Paired axial CT (left) and PSMA PET (right), 68Ga-PSMA tracer. Slice position z = 44 mm. An anonymization step blacked out a rectangle over the head in this scan.
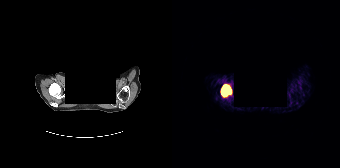
Coordinates are pixels of the whole 340×168 image, on the PET (right) panel. PSMA-avid tumor lesion bounding box (x0,y0,x1,y1): [221,85,231,96].